Left: CT. Right: PSMA PET, same axial level, 18F-PSMA tracer. Slice 241 of 407.
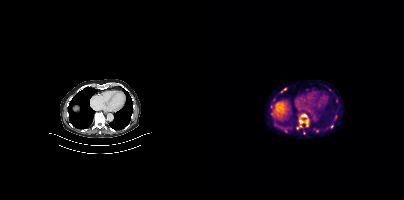
Coordinates are pixels of the whole 404×200 image, on the PET (right) panel. PSMA-avid tumor lesion bounding boxes (partial; 3 more foci not listed):
| # | x0 | y0 | x1 | y1 |
|---|---|---|---|---|
| 1 | 297 | 114 | 308 | 129 |
| 2 | 281 | 88 | 286 | 92 |
Small PSMA-avid foci (2 to 4 PET voxels across) near (center x, center y): (332, 126); (285, 130); (336, 101); (335, 117).